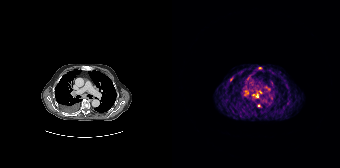
{"modality":"PSMA PET/CT","view":"axial","tracer":"[68Ga]Ga-PSMA-11","image_size":[340,168],"boxes_on":"pet_panel","coord_format":"x0,y0,x1,y1","lesion_bboxes":[[253,91,258,97]],"small_foci_centers":[[258,105],[260,67],[260,91]]}